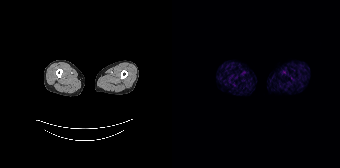
Negative for PSMA-avid disease on this slice.